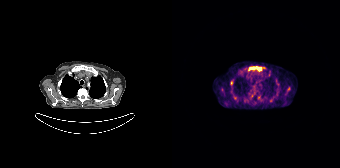
{"modality":"PSMA PET/CT","view":"axial","tracer":"68Ga-PSMA","image_size":[340,168],"boxes_on":"pet_panel","coord_format":"x0,y0,x1,y1","partial":true,"lesion_bboxes":[[248,67,261,71],[230,81,233,85]],"small_foci_centers":[[234,97],[271,100],[269,73],[258,97],[288,89]]}